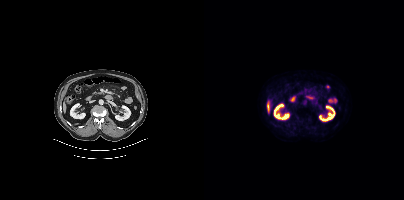
{"image_size":[404,200],"boxes_on":"pet_panel","coord_format":"x0,y0,x1,y1","psma_avid_lesions":false,"modality":"PSMA PET/CT","view":"axial","tracer":"[18F]PSMA-1007"}